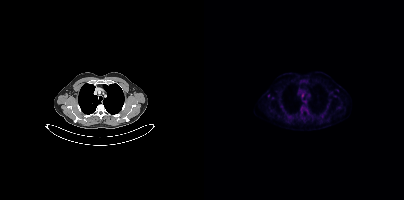
Technique: Left: CT. Right: PSMA PET, same axial level, 18F tracer. acquired on Siemens Biograph mCT Flow 20. slice position z = -1170 mm. PET matrix 200×200, 4.1 mm in-plane voxel size.
Findings: Coordinates are pixels of the whole 404×200 image, on the PET (right) panel. Small PSMA-avid foci (2 to 4 PET voxels across) near (center x, center y): (302, 95) | (268, 95).